Paired axial CT (left) and PSMA PET (right), [68Ga]Ga-PSMA-11 tracer. Acquired on GE Discovery 690. PET matrix 256×256, 2.7 mm in-plane voxel size.
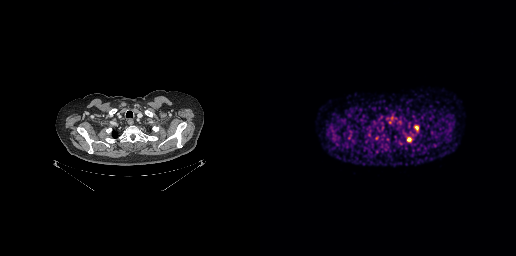
Coordinates are pixels of the whole 516×256 image, on the PET (right) panel. PSMA-avid tumor lesion bounding boxes:
| # | x0 | y0 | x1 | y1 |
|---|---|---|---|---|
| 1 | 414 | 125 | 418 | 130 |
| 2 | 407 | 137 | 411 | 141 |